Technique: Paired axial CT (left) and PSMA PET (right), 68Ga-PSMA tracer. acquired on Siemens Biograph 64-4R TruePoint. slice position z = -1199 mm. PET matrix 168×168, 4.1 mm in-plane voxel size.
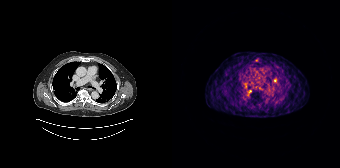
Findings: Coordinates are pixels of the whole 340×168 image, on the PET (right) panel. PSMA-avid tumor lesion bounding box (x0,y0,x1,y1): [248,89,251,93]. Small PSMA-avid foci (2 to 4 PET voxels across) near (center x, center y): (256, 60); (275, 80).